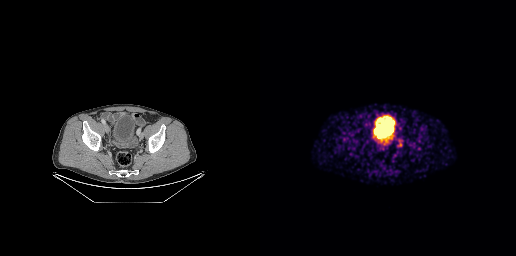
Two-panel axial: CT | PSMA PET, 18F tracer. Acquired on GE Discovery 690. Slice position z = -712 mm. PET matrix 256×256, 2.7 mm in-plane voxel size. Coordinates are pixels of the whole 516×256 image, on the PET (right) panel. PSMA-avid tumor lesion bounding box (x1, y1, x2, y2): x1=397 y1=138 x2=403 y2=146.